Paired axial CT (left) and PSMA PET (right), [18F]PSMA-1007 tracer. PET matrix 200×200, 4.1 mm in-plane voxel size. An anonymization step blacked out a rectangle over the head in this scan.
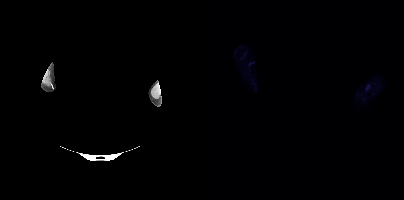
No tumor lesions annotated on this slice.